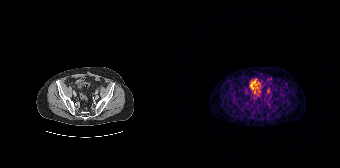
{"modality":"PSMA PET/CT","view":"axial","tracer":"[68Ga]Ga-PSMA-11","image_size":[340,168],"boxes_on":"pet_panel","coord_format":"x0,y0,x1,y1","lesion_bboxes":[],"small_foci_centers":[[268,91]]}